Left: CT. Right: PSMA PET, same axial level, [18F]PSMA-1007 tracer. PET matrix 200×200, 4.1 mm in-plane voxel size.
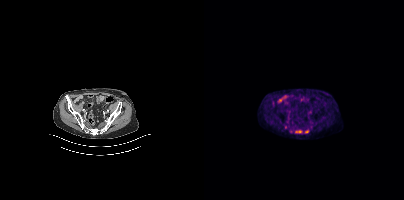
Coordinates are pixels of the whole 404×200 image, on the PET (right) panel. Small PSMA-avid focus (2 to 4 PET voxels across) near (center x, center y): (285, 127).